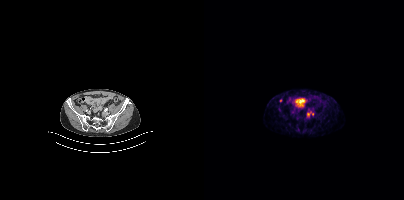
{"modality":"PSMA PET/CT","view":"axial","tracer":"68Ga","image_size":[404,200],"boxes_on":"pet_panel","coord_format":"x0,y0,x1,y1","partial":true,"lesion_bboxes":[],"small_foci_centers":[[308,114]]}